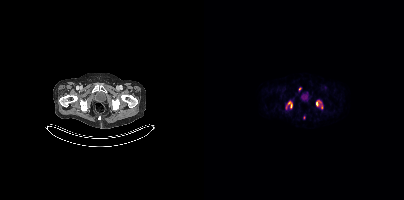
- Left: CT. Right: PSMA PET, same axial level, 18F tracer
- acquired on Siemens Biograph mCT Flow 20
- PET matrix 200×200, 4.1 mm in-plane voxel size
Findings: Coordinates are pixels of the whole 404×200 image, on the PET (right) panel. PSMA-avid tumor lesion bounding boxes (x0,y0,x1,y1): [316,101,320,106], [288,102,292,107]. Small PSMA-avid foci (2 to 4 PET voxels across) near (center x, center y): (321, 107), (299, 88).